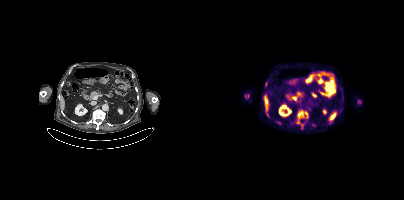
Paired axial CT (left) and PSMA PET (right), 18F-PSMA tracer. Coordinates are pixels of the whole 404×200 image, on the PET (right) panel. (showing 3 of 4 foci) PSMA-avid tumor lesion bounding boxes (x1, y1, x2, y2): x1=298 y1=111 x2=303 y2=118 / x1=305 y1=112 x2=307 y2=117. Small PSMA-avid focus (2 to 4 PET voxels across) near (center x, center y): (266, 83).